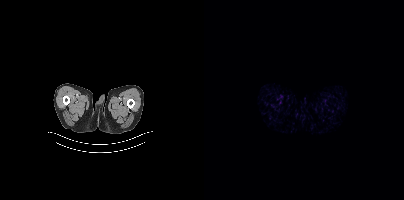
Negative for PSMA-avid disease on this slice.